Technique: Two-panel axial: CT | PSMA PET, 68Ga tracer.
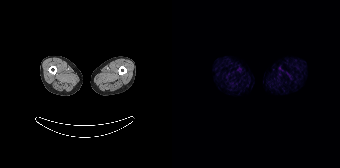
Findings: Negative for PSMA-avid disease on this slice.